Two-panel axial: CT | PSMA PET, 18F-PSMA tracer. Slice 285 of 417.
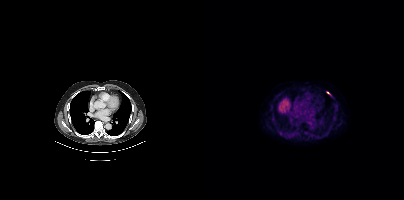
Coordinates are pixels of the whole 404×200 image, on the PET (right) panel. PSMA-avid tumor lesion bounding boxes:
| # | x0 | y0 | x1 | y1 |
|---|---|---|---|---|
| 1 | 326 | 91 | 330 | 95 |
Small PSMA-avid focus (2 to 4 PET voxels across) near (center x, center y): (280, 132).